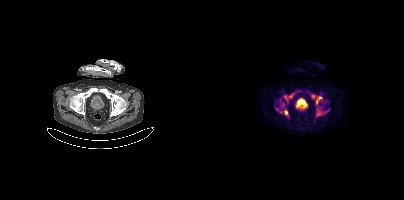
Coordinates are pixels of the whole 404×200 image, on the PET (right) panel. (showing 4 of 5 foci) PSMA-avid tumor lesion bounding boxes (x0,y0,x1,y1): [283,93,294,103], [316,96,322,104], [284,110,287,115]. Small PSMA-avid focus (2 to 4 PET voxels across) near (center x, center y): (318, 114).